Technique: Left: CT. Right: PSMA PET, same axial level, 18F-PSMA tracer.
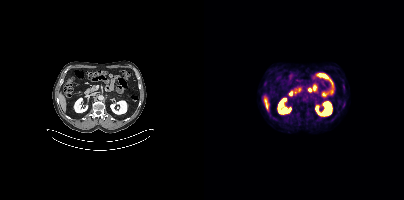
Findings: No tumor lesions annotated on this slice.